Paired axial CT (left) and PSMA PET (right), 68Ga tracer. Acquired on Siemens Biograph mCT Flow 20.
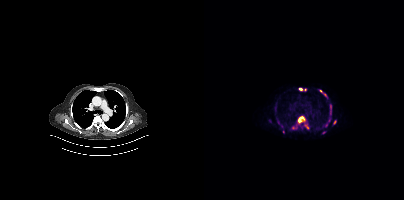
Coordinates are pixels of the whole 404×200 image, on the PET (right) panel. PSMA-avid tumor lesion bounding boxes (partial; 3 more foci not listed):
| # | x0 | y0 | x1 | y1 |
|---|---|---|---|---|
| 1 | 297 | 117 | 305 | 124 |
| 2 | 320 | 90 | 326 | 96 |
| 3 | 304 | 123 | 307 | 128 |
| 4 | 329 | 106 | 331 | 110 |
| 5 | 292 | 126 | 296 | 129 |
| 6 | 333 | 120 | 336 | 124 |
Small PSMA-avid foci (2 to 4 PET voxels across) near (center x, center y): (300, 89); (330, 103); (329, 117).